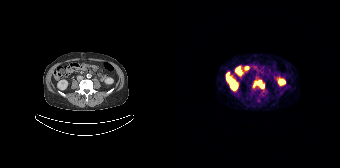
modality: PSMA PET/CT | tracer: 68Ga-PSMA | view: axial | PET matrix: 168×168
Coordinates are pixels of the whole 340×168 image, on the PET (right) panel. PSMA-avid tumor lesion bounding box (x0, y0)-(x1, y1): (253, 80)-(264, 88).